Left: CT. Right: PSMA PET, same axial level, 18F tracer. PET matrix 200×200, 4.1 mm in-plane voxel size.
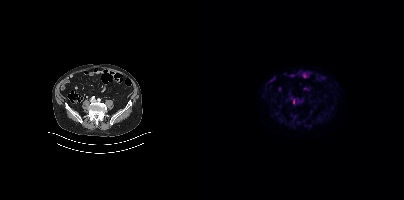
Coordinates are pixels of the whole 404×200 image, on the PET (right) panel. Small PSMA-avid focus (2 to 4 PET voxels across) near (center x, center y): (293, 101).